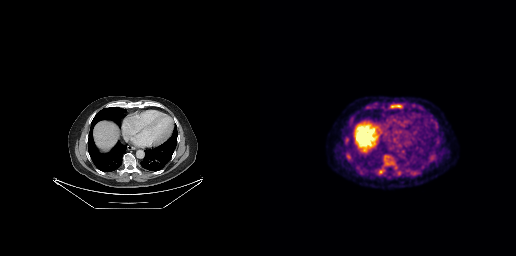
Findings: Coordinates are pixels of the whole 516×256 image, on the PET (right) panel. PSMA-avid tumor lesion bounding box (x1, y1, x2, y2): x1=391 y1=104 x2=399 y2=108.
Technique: Left: CT. Right: PSMA PET, same axial level, 18F-PSMA tracer. acquired on GE Discovery 690. slice position z = -302 mm. PET matrix 256×256, 2.7 mm in-plane voxel size.